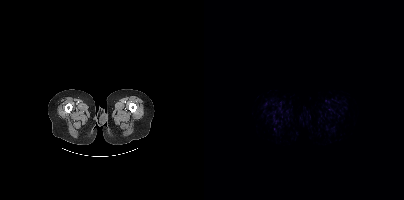
No tumor lesions annotated on this slice.